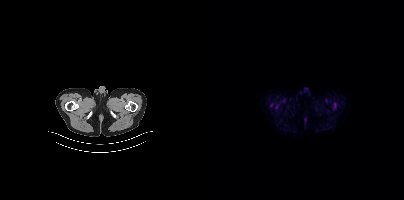
{"modality":"PSMA PET/CT","view":"axial","tracer":"[18F]PSMA-1007","image_size":[404,200],"boxes_on":"pet_panel","coord_format":"x0,y0,x1,y1","psma_avid_lesions":false}